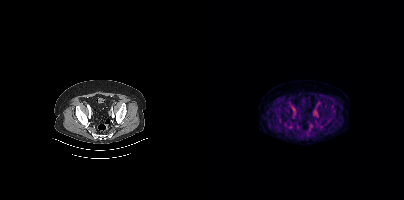
Findings: Only PSMA-avid lesion pieces thinner than 2 PET voxels on this slice (not listed).
Technique: Two-panel axial: CT | PSMA PET, 18F tracer. acquired on Siemens Biograph mCT Flow 20. slice position z = -1392 mm. PET matrix 200×200, 4.1 mm in-plane voxel size.